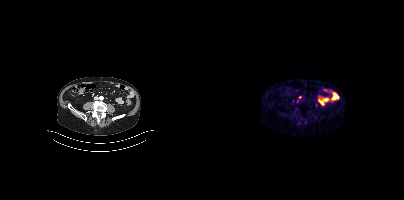
Findings: Coordinates are pixels of the whole 404×200 image, on the PET (right) panel. Small PSMA-avid focus (2 to 4 PET voxels across) near (center x, center y): (300, 97).
Technique: Paired axial CT (left) and PSMA PET (right), 68Ga tracer. acquired on Siemens Biograph mCT Flow 20. slice position z = -1364 mm. PET matrix 200×200, 4.1 mm in-plane voxel size.